modality: PSMA PET/CT | tracer: 18F-PSMA | view: axial
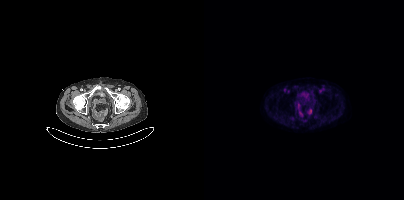
No PSMA-avid tumor lesions on this slice.